Technique: Two-panel axial: CT | PSMA PET, 18F tracer. acquired on Siemens Biograph mCT Flow 20. PET matrix 200×200, 4.1 mm in-plane voxel size.
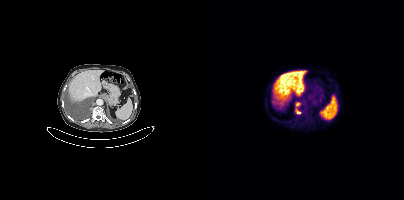
Findings: Coordinates are pixels of the whole 404×200 image, on the PET (right) panel. PSMA-avid tumor lesion bounding box (x0, y0)-(x1, y1): (295, 102)-(301, 114).